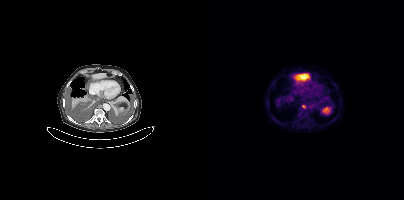
Findings: Coordinates are pixels of the whole 404×200 image, on the PET (right) panel. Small PSMA-avid focus (2 to 4 PET voxels across) near (center x, center y): (303, 106).
Technique: Two-panel axial: CT | PSMA PET, 18F-PSMA tracer. acquired on Siemens Biograph mCT Flow 20. slice 221 of 381. PET matrix 200×200, 4.1 mm in-plane voxel size.